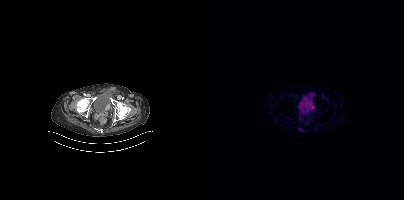
Coordinates are pixels of the whole 404×200 image, on the PET (right) panel. (showing 2 of 4 foci) Small PSMA-avid foci (2 to 4 PET voxels across) near (center x, center y): (313, 108), (300, 129).
modality: PSMA PET/CT | tracer: [18F]PSMA-1007 | view: axial